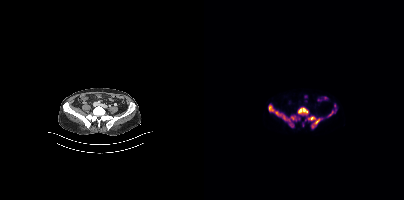
Findings: Coordinates are pixels of the whole 404×200 image, on the PET (right) panel. (showing 4 of 8 foci) PSMA-avid tumor lesion bounding boxes (x0, y0)-(x1, y1): (268, 105)-(296, 127); (307, 116)-(322, 128); (298, 107)-(308, 115); (328, 111)-(333, 116).
- Paired axial CT (left) and PSMA PET (right), [18F]PSMA-1007 tracer
- acquired on Siemens Biograph mCT Flow 20
- PET matrix 200×200, 4.1 mm in-plane voxel size